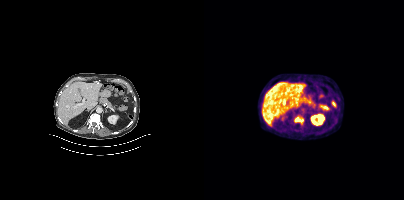
Technique: Two-panel axial: CT | PSMA PET, 18F tracer. slice position z = -1258 mm.
Findings: Coordinates are pixels of the whole 404×200 image, on the PET (right) panel. PSMA-avid tumor lesion bounding box (x0,y0,x1,y1): [295,117,303,121].